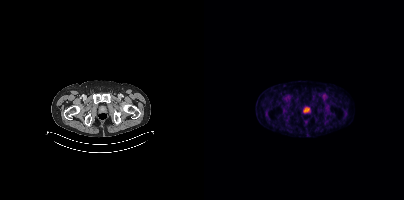
Findings: Coordinates are pixels of the whole 404×200 image, on the PET (right) panel. Small PSMA-avid focus (2 to 4 PET voxels across) near (center x, center y): (307, 109).
Technique: Left: CT. Right: PSMA PET, same axial level, 68Ga-PSMA tracer. acquired on Siemens Biograph mCT Flow 20. slice position z = -1375 mm. PET matrix 200×200, 4.1 mm in-plane voxel size.